Technique: Two-panel axial: CT | PSMA PET, 18F tracer. slice 169 of 421.
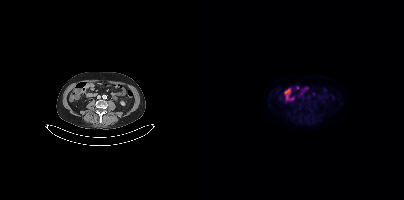
Findings: No PSMA-avid tumor lesions on this slice.